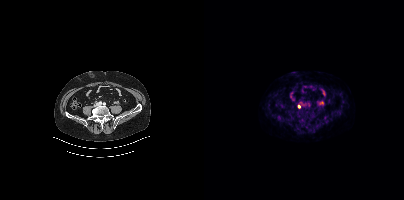
Coordinates are pixels of the whole 404×200 image, on the PET (right) panel. Small PSMA-avid focus (2 to 4 PET voxels across) near (center x, center y): (299, 106).